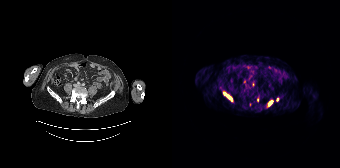
{"modality":"PSMA PET/CT","view":"axial","tracer":"[68Ga]Ga-PSMA-11","image_size":[340,168],"boxes_on":"pet_panel","coord_format":"x0,y0,x1,y1","partial":true,"lesion_bboxes":[[225,93,232,99]],"small_foci_centers":[[270,102]]}